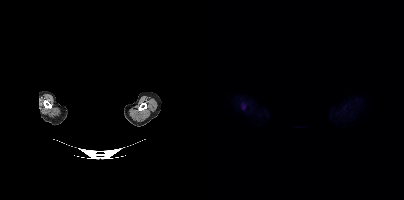
{"image_size":[404,200],"boxes_on":"pet_panel","coord_format":"x0,y0,x1,y1","lesion_bboxes":[[241,103,245,108]],"redaction":"facial region redacted","modality":"PSMA PET/CT","view":"axial","tracer":"[18F]PSMA-1007"}